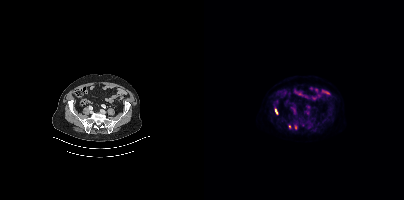
Left: CT. Right: PSMA PET, same axial level, [18F]PSMA-1007 tracer. PET matrix 200×200, 4.1 mm in-plane voxel size. Coordinates are pixels of the whole 404×200 image, on the PET (right) panel. PSMA-avid tumor lesion bounding box (x0, y0)-(x1, y1): (275, 109)-(277, 113). Small PSMA-avid foci (2 to 4 PET voxels across) near (center x, center y): (295, 127) | (289, 126).